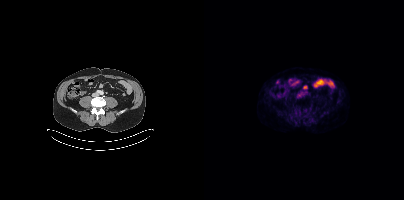
{"image_size":[404,200],"boxes_on":"pet_panel","coord_format":"x0,y0,x1,y1","psma_avid_lesions":false,"modality":"PSMA PET/CT","view":"axial","tracer":"[18F]PSMA-1007"}